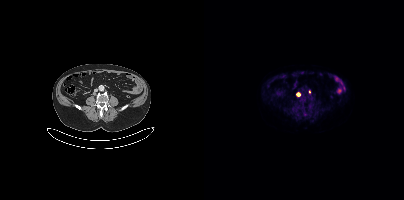
{"modality":"PSMA PET/CT","view":"axial","tracer":"[18F]PSMA-1007","image_size":[404,200],"boxes_on":"pet_panel","coord_format":"x0,y0,x1,y1","lesion_bboxes":[],"small_foci_centers":[[298,94],[309,91]]}